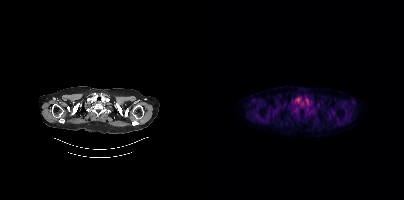
Findings: Negative for PSMA-avid disease on this slice.
- Paired axial CT (left) and PSMA PET (right), 18F tracer
- acquired on Siemens Biograph mCT Flow 20
- slice 367 of 438
- PET matrix 200×200, 4.1 mm in-plane voxel size